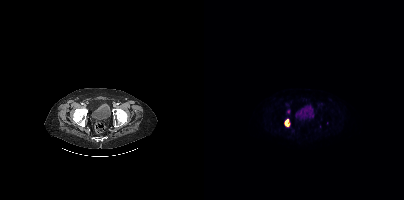
Coordinates are pixels of the whole 404×200 image, on the PET (right) panel. PSMA-avid tumor lesion bounding box (x0, y0)-(x1, y1): (285, 119)-(289, 126).